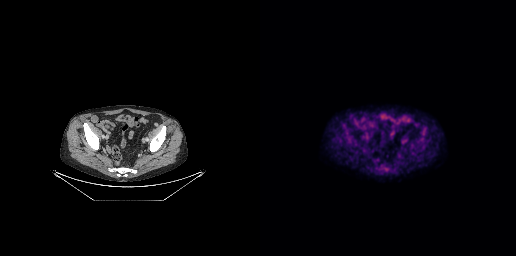
Left: CT. Right: PSMA PET, same axial level, [18F]PSMA-1007 tracer. Acquired on GE Discovery 690. Slice position z = -665 mm. PET matrix 256×256, 2.7 mm in-plane voxel size. This slice has no annotated PSMA-avid lesion.